Left: CT. Right: PSMA PET, same axial level, 18F-PSMA tracer. Acquired on Siemens Biograph mCT Flow 20.
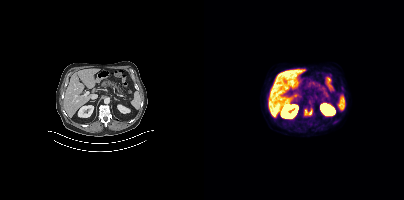
Coordinates are pixels of the whole 404×200 image, on the PET (right) panel. PSMA-avid tumor lesion bounding box (x0, y0)-(x1, y1): (304, 108)-(312, 115). Small PSMA-avid focus (2 to 4 PET voxels across) near (center x, center y): (333, 122).